Paired axial CT (left) and PSMA PET (right), 18F tracer. Slice 317 of 438. PET matrix 200×200, 4.1 mm in-plane voxel size.
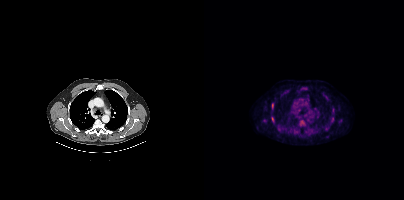
Coordinates are pixels of the whole 404×200 image, on the PET (right) panel. (showing 2 of 5 foci) Small PSMA-avid foci (2 to 4 PET voxels across) near (center x, center y): (272, 118) / (332, 118).